- Left: CT. Right: PSMA PET, same axial level, 18F-PSMA tracer
- PET matrix 256×256, 2.7 mm in-plane voxel size
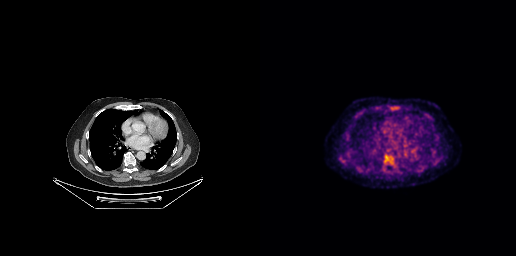
Findings: Negative for PSMA-avid disease on this slice.